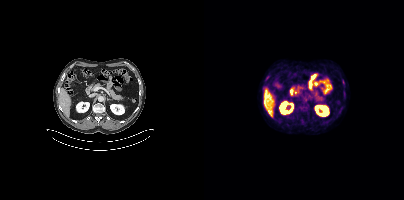
Technique: Left: CT. Right: PSMA PET, same axial level, 18F tracer. acquired on Siemens Biograph mCT Flow 20. slice 241 of 454.
Findings: Coordinates are pixels of the whole 404×200 image, on the PET (right) panel. Small PSMA-avid focus (2 to 4 PET voxels across) near (center x, center y): (342, 81).